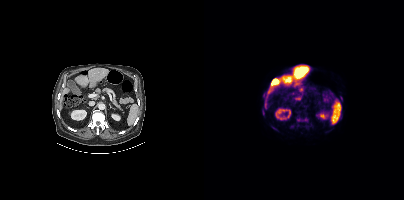
Coordinates are pixels of the whole 404×200 image, on the PET (right) panel. (showing 3 of 4 foci) PSMA-avid tumor lesion bounding boxes (x0,y0,x1,y1): [296,117,308,122]; [295,97,300,99]. Small PSMA-avid focus (2 to 4 PET voxels across) near (center x, center y): (292, 126).